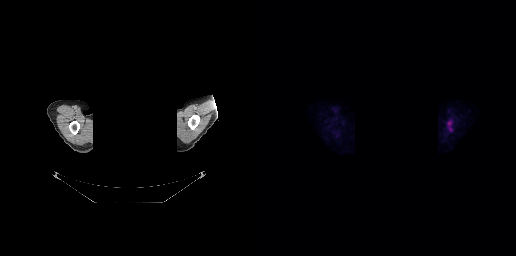
Technique: Paired axial CT (left) and PSMA PET (right), [18F]PSMA-1007 tracer. slice 269 of 299.
Note: Head region blanked for anonymization (face removed).
Findings: Coordinates are pixels of the whole 516×256 image, on the PET (right) panel. PSMA-avid tumor lesion bounding box (x0, y0)-(x1, y1): (447, 120)-(451, 126).